Left: CT. Right: PSMA PET, same axial level, 18F tracer. Acquired on Siemens Biograph mCT Flow 20. PET matrix 200×200, 4.1 mm in-plane voxel size.
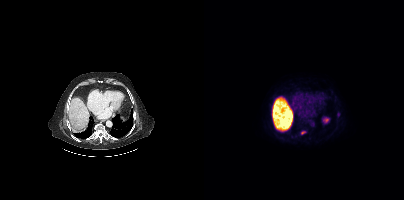
Coordinates are pixels of the whole 404×200 image, on the PET (right) panel. PSMA-avid tumor lesion bounding boxes:
| # | x0 | y0 | x1 | y1 |
|---|---|---|---|---|
| 1 | 301 | 131 | 305 | 134 |
Small PSMA-avid focus (2 to 4 PET voxels across) near (center x, center y): (338, 114).